modality: PSMA PET/CT | tracer: [18F]PSMA-1007 | view: axial
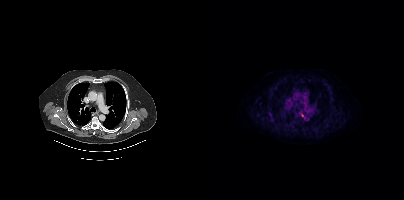
Coordinates are pixels of the whole 404×200 image, on the PET (right) panel. Small PSMA-avid focus (2 to 4 PET voxels across) near (center x, center y): (301, 114).